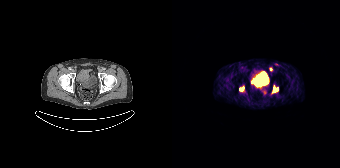
{"modality":"PSMA PET/CT","view":"axial","tracer":"68Ga","image_size":[340,168],"boxes_on":"pet_panel","coord_format":"x0,y0,x1,y1","lesion_bboxes":[[273,87,278,91]],"small_foci_centers":[[241,88],[270,69]]}